- Paired axial CT (left) and PSMA PET (right), 18F-PSMA tracer
- acquired on Siemens Biograph mCT Flow 20
- slice position z = -1210 mm
- PET matrix 200×200, 4.1 mm in-plane voxel size
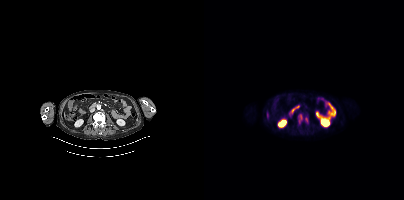
Findings: Coordinates are pixels of the whole 404×200 image, on the PET (right) panel. PSMA-avid tumor lesion bounding box (x0, y0)-(x1, y1): (298, 114)-(307, 123).